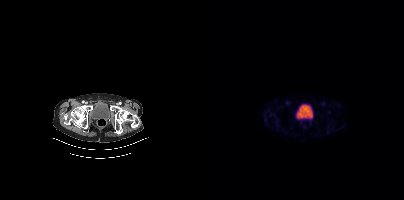
Findings: This slice has no annotated PSMA-avid lesion.
- Paired axial CT (left) and PSMA PET (right), [68Ga]Ga-PSMA-11 tracer
- PET matrix 200×200, 4.1 mm in-plane voxel size